- Two-panel axial: CT | PSMA PET, [18F]PSMA-1007 tracer
- slice 136 of 405
- PET matrix 200×200, 4.1 mm in-plane voxel size
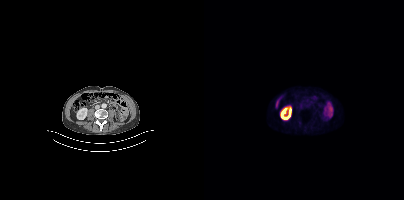
Findings: Negative for PSMA-avid disease on this slice.